- Paired axial CT (left) and PSMA PET (right), 18F tracer
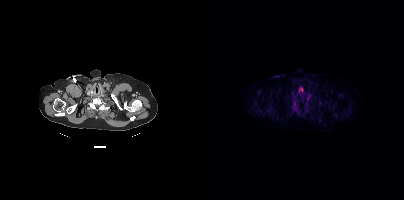
Findings: Coordinates are pixels of the whole 404×200 image, on the PET (right) panel. (showing 1 of 2 foci) Small PSMA-avid focus (2 to 4 PET voxels across) near (center x, center y): (295, 104).